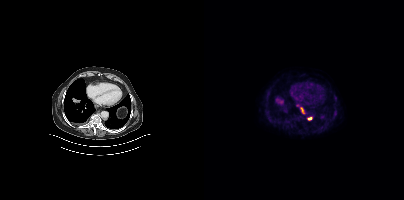
Left: CT. Right: PSMA PET, same axial level, 18F-PSMA tracer. Coordinates are pixels of the whole 404×200 image, on the PET (right) panel. Small PSMA-avid focus (2 to 4 PET voxels across) near (center x, center y): (309, 118).